Paired axial CT (left) and PSMA PET (right), 68Ga-PSMA tracer. Slice position z = -1712 mm. PET matrix 200×200, 4.1 mm in-plane voxel size.
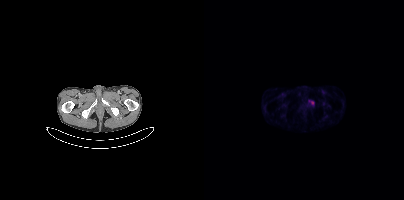
Coordinates are pixels of the whole 404×200 image, on the PET (right) panel. PSMA-avid tumor lesion bounding boxes:
| # | x0 | y0 | x1 | y1 |
|---|---|---|---|---|
| 1 | 309 | 100 | 314 | 105 |